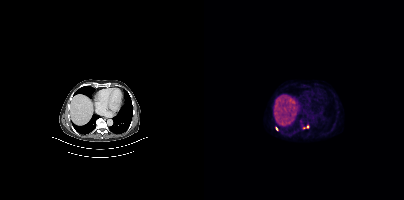
Coordinates are pixels of the whole 404×200 image, on the PET (right) panel. PSMA-avid tumor lesion bounding box (x0,y0,x1,y1): [303,125,308,128]. Small PSMA-avid focus (2 to 4 PET voxels across) near (center x, center y): (277, 128).